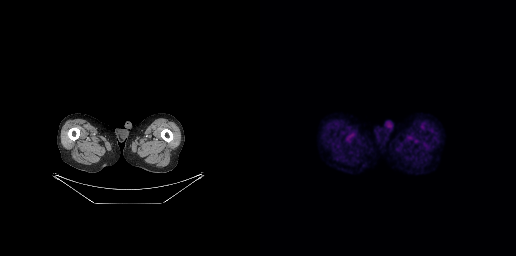
No tumor lesions annotated on this slice.
modality: PSMA PET/CT | tracer: [18F]PSMA-1007 | view: axial | PET matrix: 256×256